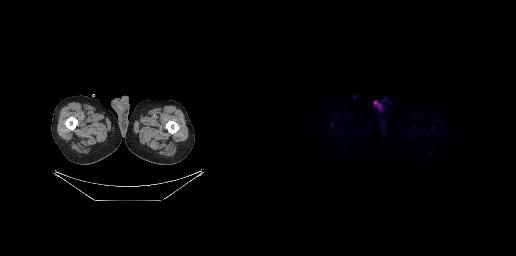
- Left: CT. Right: PSMA PET, same axial level, 18F-PSMA tracer
- slice 33 of 299
Findings: This slice has no annotated PSMA-avid lesion.